Left: CT. Right: PSMA PET, same axial level, 18F-PSMA tracer. Acquired on Siemens Biograph mCT Flow 20. Slice 256 of 423.
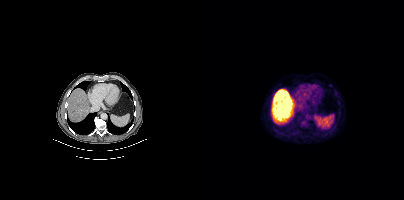
This slice has no annotated PSMA-avid lesion.